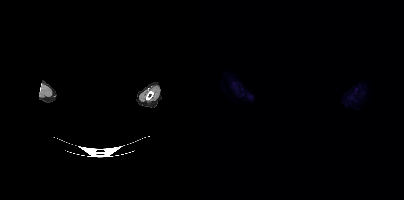
Technique: Two-panel axial: CT | PSMA PET, [18F]PSMA-1007 tracer. slice 384 of 401. PET matrix 200×200, 4.1 mm in-plane voxel size.
Note: De-identified by setting a box covering the face to black before release.
Findings: No tumor lesions annotated on this slice.